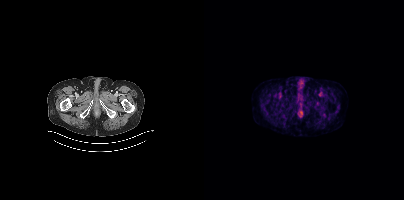
modality: PSMA PET/CT | tracer: 18F | view: axial
This slice has no annotated PSMA-avid lesion.